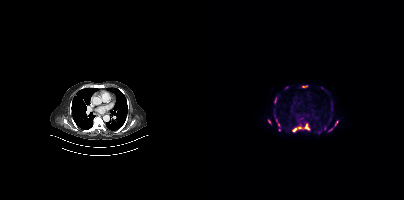
modality: PSMA PET/CT | tracer: [68Ga]Ga-PSMA-11 | view: axial | PET matrix: 200×200
Coordinates are pixels of the whole 404×200 image, on the PET (right) panel. (showing 9 of 11 foci) PSMA-avid tumor lesion bounding boxes (x1, y1, x2, y2): x1=293 y1=124 x2=309 y2=131; x1=274 y1=98 x2=277 y2=103; x1=328 y1=128 x2=332 y2=131; x1=302 y1=86 x2=307 y2=87. Small PSMA-avid foci (2 to 4 PET voxels across) near (center x, center y): (301, 124); (269, 121); (336, 123); (278, 124); (279, 129).